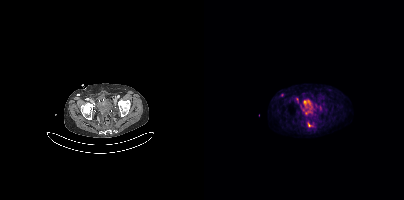
Coordinates are pixels of the whole 404×200 image, on the PET (right) panel. PSMA-avid tumor lesion bounding boxes (x0,y0,x1,y1): [307,122,312,127]; [305,110,310,114]. Small PSMA-avid foci (2 to 4 PET voxels across) near (center x, center y): (282, 95); (297, 99); (320, 107); (303, 109). Paired axial CT (left) and PSMA PET (right), [18F]PSMA-1007 tracer.